- Two-panel axial: CT | PSMA PET, [18F]PSMA-1007 tracer
- acquired on Siemens Biograph mCT Flow 20
- slice position z = 330 mm
- an anonymization step blacked out a rectangle over the head in this scan
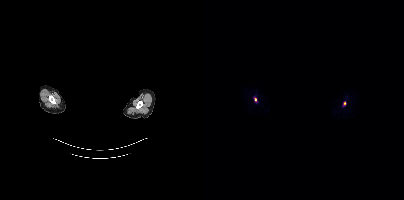
Findings: Coordinates are pixels of the whole 404×200 image, on the PET (right) panel. Small PSMA-avid foci (2 to 4 PET voxels across) near (center x, center y): (344, 103), (255, 99).